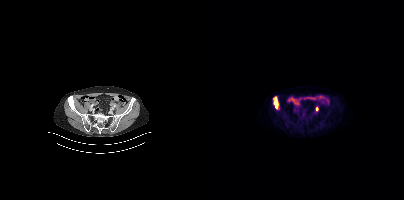
Two-panel axial: CT | PSMA PET, [18F]PSMA-1007 tracer. PET matrix 200×200, 4.1 mm in-plane voxel size. Coordinates are pixels of the whole 404×200 image, on the PET (right) panel. PSMA-avid tumor lesion bounding box (x0, y0)-(x1, y1): (273, 96)-(277, 108). Small PSMA-avid focus (2 to 4 PET voxels across) near (center x, center y): (316, 108).